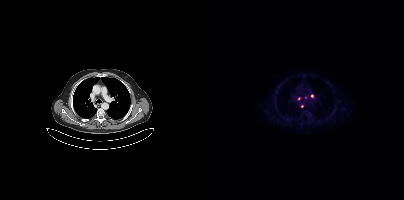
Findings: Coordinates are pixels of the whole 404×200 image, on the PET (right) panel. (showing 2 of 3 foci) Small PSMA-avid foci (2 to 4 PET voxels across) near (center x, center y): (312, 96); (299, 98).
Technique: Two-panel axial: CT | PSMA PET, 18F-PSMA tracer. acquired on Siemens Biograph mCT Flow 20. slice position z = -320 mm. PET matrix 200×200, 4.1 mm in-plane voxel size.